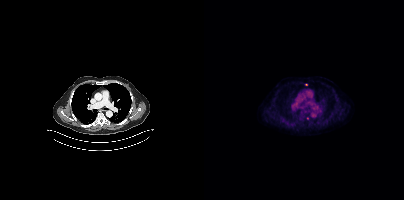
{"modality":"PSMA PET/CT","view":"axial","tracer":"18F","image_size":[404,200],"boxes_on":"pet_panel","coord_format":"x0,y0,x1,y1","lesion_bboxes":[],"small_foci_centers":[[306,84]]}